- Left: CT. Right: PSMA PET, same axial level, 68Ga-PSMA tracer
- PET matrix 256×256, 2.7 mm in-plane voxel size
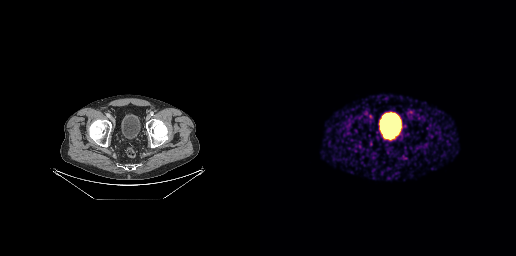
Findings: No PSMA-avid tumor lesions on this slice.